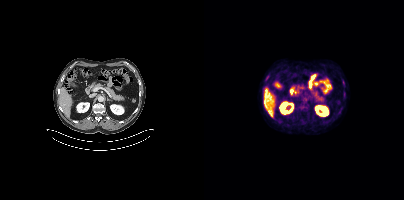
{"modality":"PSMA PET/CT","view":"axial","tracer":"18F","image_size":[404,200],"boxes_on":"pet_panel","coord_format":"x0,y0,x1,y1","partial":true,"lesion_bboxes":[]}